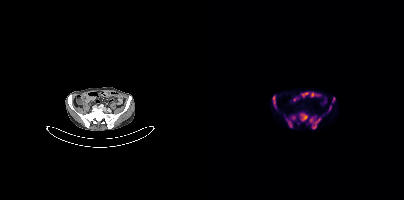
Coordinates are pixels of the whole 404×200 image, on the PET (right) panel. PSMA-avid tumor lesion bounding boxes:
| # | x0 | y0 | x1 | y1 |
|---|---|---|---|---|
| 1 | 286 | 115 | 295 | 127 |
| 2 | 310 | 117 | 320 | 128 |
| 3 | 300 | 113 | 307 | 121 |
| 4 | 273 | 96 | 276 | 107 |
| 5 | 332 | 97 | 335 | 102 |
| 6 | 328 | 105 | 331 | 111 |
Left: CT. Right: PSMA PET, same axial level, 18F tracer. Acquired on Siemens Biograph mCT Flow 20. PET matrix 200×200, 4.1 mm in-plane voxel size.